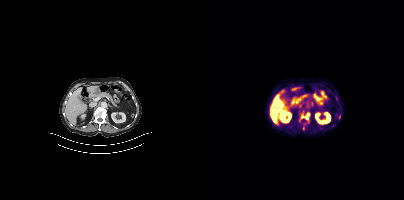
Left: CT. Right: PSMA PET, same axial level, [18F]PSMA-1007 tracer. Acquired on Siemens Biograph mCT Flow 20. Slice 191 of 407. PET matrix 200×200, 4.1 mm in-plane voxel size. Coordinates are pixels of the whole 404×200 image, on the PET (right) panel. (showing 1 of 2 foci) PSMA-avid tumor lesion bounding box (x0,y0,x1,y1): [301,113,309,119].